- Paired axial CT (left) and PSMA PET (right), 18F tracer
- acquired on Siemens Biograph mCT Flow 20
- slice position z = -1243 mm
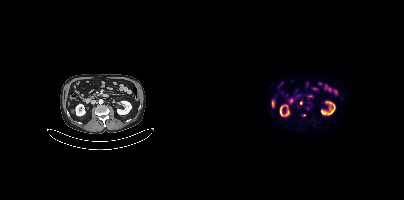
Findings: Coordinates are pixels of the whole 404×200 image, on the PET (right) panel. (showing 1 of 2 foci) Small PSMA-avid focus (2 to 4 PET voxels across) near (center x, center y): (300, 102).